Technique: Two-panel axial: CT | PSMA PET, 68Ga tracer. acquired on GE Discovery 690. slice position z = -649 mm.
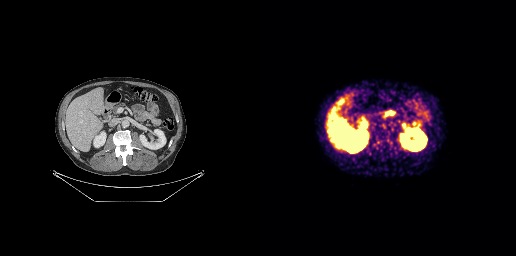
Findings: Negative for PSMA-avid disease on this slice.